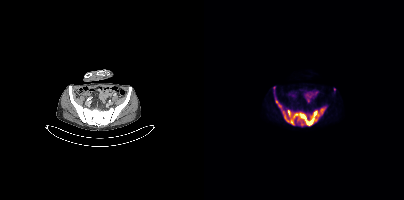
Left: CT. Right: PSMA PET, same axial level, 18F-PSMA tracer. Acquired on Siemens Biograph mCT Flow 20. PET matrix 200×200, 4.1 mm in-plane voxel size. Coordinates are pixels of the whole 404×200 image, on the PET (right) panel. (showing 3 of 4 foci) PSMA-avid tumor lesion bounding box (x0,y0,x1,y1): [275,97,325,126]. Small PSMA-avid foci (2 to 4 PET voxels across) near (center x, center y): (274, 88) (334, 89).